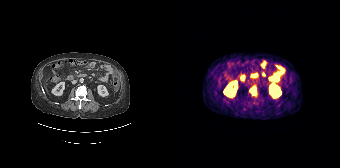
Left: CT. Right: PSMA PET, same axial level, 68Ga tracer. Slice position z = -1332 mm. PET matrix 168×168, 4.1 mm in-plane voxel size. Coordinates are pixels of the whole 340×168 image, on the PET (right) panel. PSMA-avid tumor lesion bounding box (x0, y0)-(x1, y1): (250, 86)-(256, 95).